Paired axial CT (left) and PSMA PET (right), 18F-PSMA tracer. Acquired on Siemens Biograph mCT Flow 20. Slice 159 of 387.
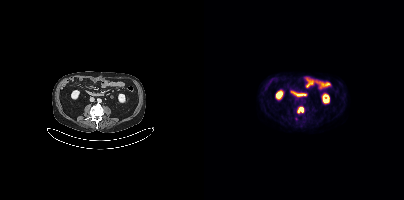
Coordinates are pixels of the whole 404×200 image, on the PET (right) panel. PSMA-avid tumor lesion bounding boxes:
| # | x0 | y0 | x1 | y1 |
|---|---|---|---|---|
| 1 | 298 | 107 | 303 | 112 |